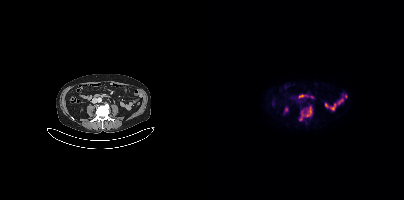
Coordinates are pixels of the whole 404×200 image, on the PET (right) panel. PSMA-avid tumor lesion bounding box (x0, y0)-(x1, y1): (299, 106)-(312, 120).
modality: PSMA PET/CT | tracer: 18F-PSMA | view: axial | PET matrix: 200×200